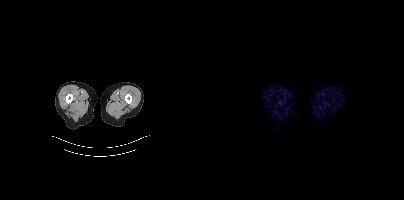
{"image_size":[404,200],"boxes_on":"pet_panel","coord_format":"x0,y0,x1,y1","psma_avid_lesions":false,"modality":"PSMA PET/CT","view":"axial","tracer":"[18F]PSMA-1007"}